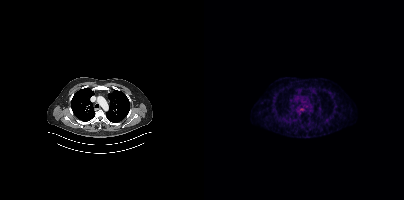
Negative for PSMA-avid disease on this slice.